Left: CT. Right: PSMA PET, same axial level, 18F tracer. PET matrix 200×200, 4.1 mm in-plane voxel size.
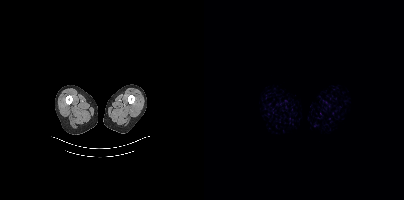
No tumor lesions annotated on this slice.